Technique: Left: CT. Right: PSMA PET, same axial level, 68Ga-PSMA tracer. acquired on GE Discovery 690.
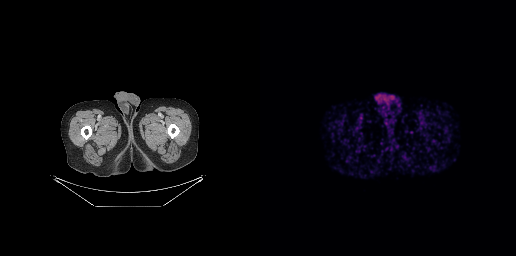
Findings: No PSMA-avid tumor lesions on this slice.